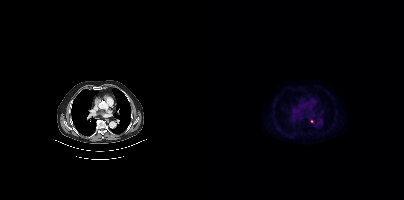
{"modality":"PSMA PET/CT","view":"axial","tracer":"18F","image_size":[404,200],"boxes_on":"pet_panel","coord_format":"x0,y0,x1,y1","lesion_bboxes":[],"small_foci_centers":[[311,121]]}